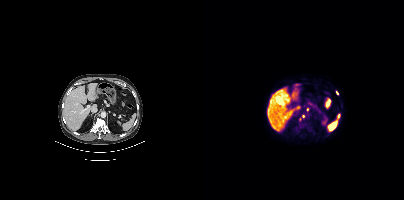
Coordinates are pixels of the whole 404×200 image, on the PET (right) panel. Small PSMA-avid foci (2 to 4 PET voxels across) near (center x, center y): (303, 116) | (307, 109) | (336, 92).